Paired axial CT (left) and PSMA PET (right), [68Ga]Ga-PSMA-11 tracer. PET matrix 200×200, 4.1 mm in-plane voxel size.
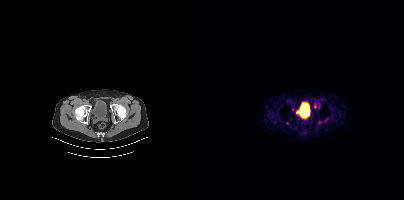
Coordinates are pixels of the whole 404×200 image, on the PET (right) panel. (showing 1 of 2 foci) Small PSMA-avid focus (2 to 4 PET voxels across) near (center x, center y): (287, 123).